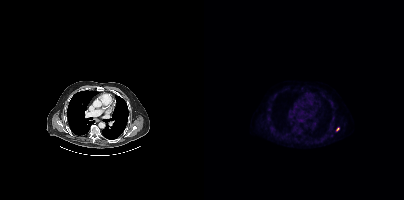
- Paired axial CT (left) and PSMA PET (right), 18F-PSMA tracer
- acquired on Siemens Biograph mCT Flow 20
- slice position z = -1103 mm
- PET matrix 200×200, 4.1 mm in-plane voxel size
Findings: Coordinates are pixels of the whole 404×200 image, on the PET (right) panel. Small PSMA-avid focus (2 to 4 PET voxels across) near (center x, center y): (337, 129).